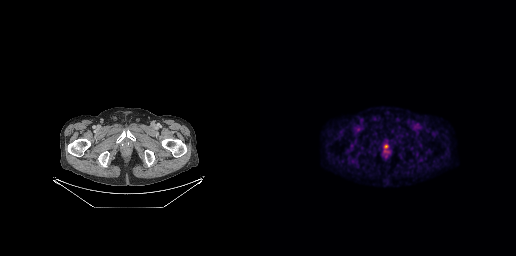
Coordinates are pixels of the whole 516×256 image, on the PET (right) panel. Small PSMA-avid focus (2 to 4 PET voxels across) near (center x, center y): (386, 146).